- Left: CT. Right: PSMA PET, same axial level, [18F]PSMA-1007 tracer
- acquired on GE Discovery 690
- slice position z = -411 mm
- PET matrix 256×256, 2.7 mm in-plane voxel size
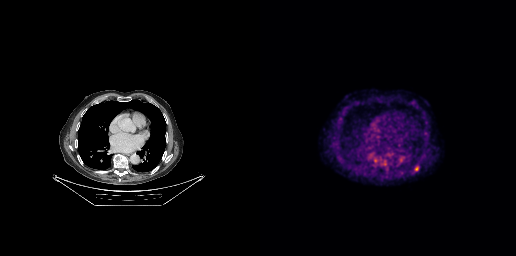
Findings: Coordinates are pixels of the whole 516×256 image, on the PET (right) panel. PSMA-avid tumor lesion bounding box (x0, y0)-(x1, y1): (381, 158)-(389, 166). Small PSMA-avid foci (2 to 4 PET voxels across) near (center x, center y): (416, 168) / (372, 154) / (375, 160).